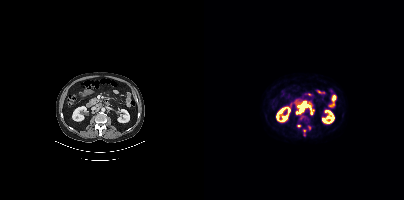
{"modality":"PSMA PET/CT","view":"axial","tracer":"18F-PSMA","image_size":[404,200],"boxes_on":"pet_panel","coord_format":"x0,y0,x1,y1","partial":true,"lesion_bboxes":[[296,102,312,114]]}